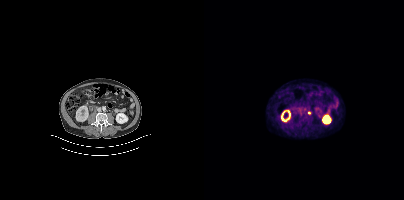
Coordinates are pixels of the whole 404×200 image, on the PET (right) panel. Small PSMA-avid focus (2 to 4 PET voxels across) near (center x, center y): (309, 112).
modality: PSMA PET/CT | tracer: [18F]PSMA-1007 | view: axial